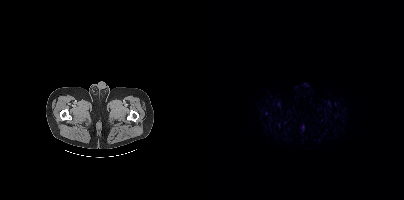
Findings: Only PSMA-avid lesion pieces thinner than 2 PET voxels on this slice (not listed).
Technique: Paired axial CT (left) and PSMA PET (right), 18F-PSMA tracer. PET matrix 200×200, 4.1 mm in-plane voxel size.